- Two-panel axial: CT | PSMA PET, [68Ga]Ga-PSMA-11 tracer
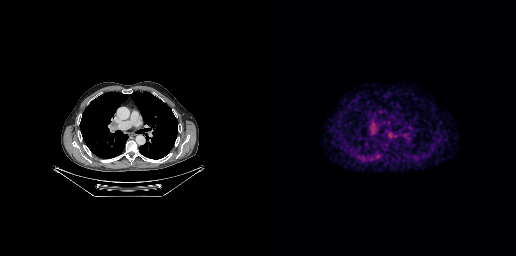
Findings: Coordinates are pixels of the whole 516×256 image, on the PET (right) panel. Small PSMA-avid focus (2 to 4 PET voxels across) near (center x, center y): (389, 134).